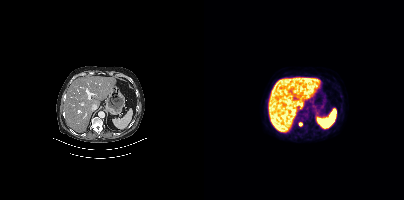
Technique: Left: CT. Right: PSMA PET, same axial level, 18F-PSMA tracer. slice 253 of 452. PET matrix 200×200, 4.1 mm in-plane voxel size.
Findings: Coordinates are pixels of the whole 404×200 image, on the PET (right) panel. Small PSMA-avid focus (2 to 4 PET voxels across) near (center x, center y): (300, 124).